Technique: Left: CT. Right: PSMA PET, same axial level, 18F tracer.
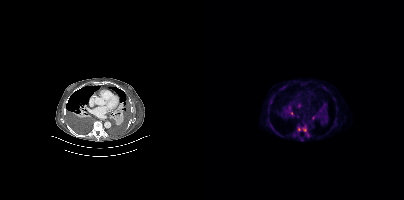
Findings: Coordinates are pixels of the whole 404×200 image, on the PET (right) panel. (showing 3 of 5 foci) PSMA-avid tumor lesion bounding box (x0,y0,x1,y1): [302,127,309,137]. Small PSMA-avid foci (2 to 4 PET voxels across) near (center x, center y): (299, 128) (291, 113).